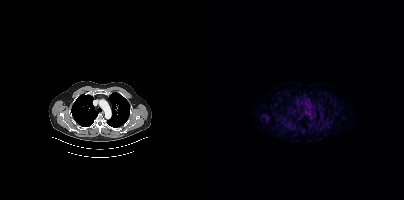
Only PSMA-avid lesion pieces thinner than 2 PET voxels on this slice (not listed). Paired axial CT (left) and PSMA PET (right), 68Ga-PSMA tracer.